modality: PSMA PET/CT | tracer: [18F]PSMA-1007 | view: axial | PET matrix: 256×256
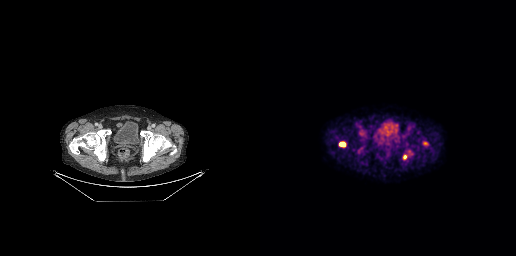
Coordinates are pixels of the whole 516×256 image, on the PET (right) panel. PSMA-avid tumor lesion bounding boxes (x0,y0,x1,y1): [339,142,345,146]; [403,155,406,159]. Small PSMA-avid focus (2 to 4 PET voxels across) near (center x, center y): (425, 143).